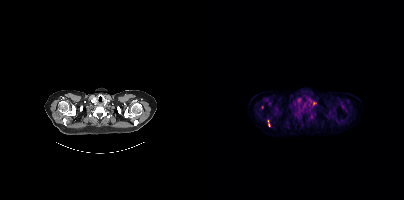
Two-panel axial: CT | PSMA PET, 18F-PSMA tracer. Slice position z = 154 mm. PET matrix 200×200, 4.1 mm in-plane voxel size. Coordinates are pixels of the whole 404×200 image, on the PET (right) panel. (showing 1 of 4 foci) Small PSMA-avid focus (2 to 4 PET voxels across) near (center x, center y): (311, 116).